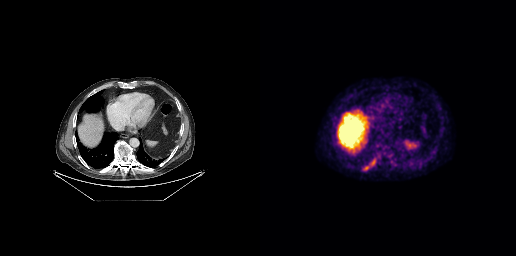
Coordinates are pixels of the whole 516×256 image, on the PET (right) panel. PSMA-avid tumor lesion bounding boxes:
| # | x0 | y0 | x1 | y1 |
|---|---|---|---|---|
| 1 | 363 | 158 | 376 | 170 |
Two-panel axial: CT | PSMA PET, 18F-PSMA tracer. Slice 201 of 299.